Paired axial CT (left) and PSMA PET (right), 18F-PSMA tracer. Acquired on Siemens Biograph mCT Flow 20.
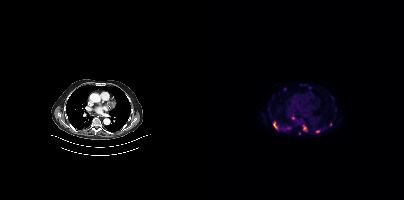
Coordinates are pixels of the whole 404×200 image, on the PET (right) panel. PSMA-avid tumor lesion bounding boxes (partial; 2 more foci not listed):
| # | x0 | y0 | x1 | y1 |
|---|---|---|---|---|
| 1 | 273 | 122 | 277 | 128 |
Small PSMA-avid foci (2 to 4 PET voxels across) near (center x, center y): (288, 128); (293, 118); (285, 89); (317, 131); (304, 127); (299, 133).